modality: PSMA PET/CT | tracer: 18F-PSMA | view: axial | PET matrix: 200×200
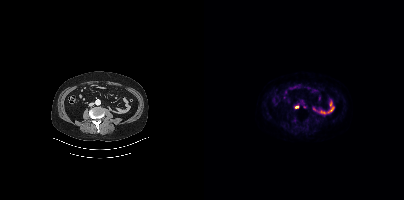
Coordinates are pixels of the whole 404×200 image, on the PET (right) panel. Small PSMA-avid focus (2 to 4 PET voxels across) near (center x, center y): (296, 107).